Technique: Paired axial CT (left) and PSMA PET (right), 68Ga tracer. PET matrix 168×168, 4.1 mm in-plane voxel size.
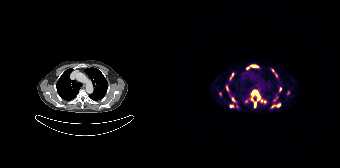
Findings: Coordinates are pixels of the whole 340×168 image, on the PET (right) panel. (showing 9 of 16 foci) PSMA-avid tumor lesion bounding boxes (x0,y0,x1,y1): [252,90,257,94] [230,95,235,101] [251,65,257,66] [258,95,260,100]. Small PSMA-avid foci (2 to 4 PET voxels across) near (center x, center y): (273, 70) (227, 87) (277, 105) (247, 67) (232, 74).